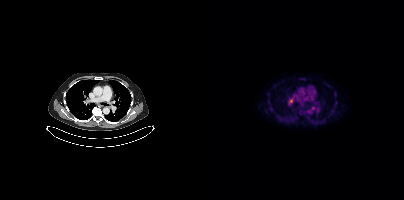
Coordinates are pixels of the whole 404×200 image, on the PET (right) panel. PSMA-avid tumor lesion bounding boxes:
| # | x0 | y0 | x1 | y1 |
|---|---|---|---|---|
| 1 | 289 | 99 | 292 | 103 |
Small PSMA-avid foci (2 to 4 PET voxels across) near (center x, center y): (313, 107); (317, 109).
Paired axial CT (left) and PSMA PET (right), 18F tracer. Slice position z = -1075 mm.